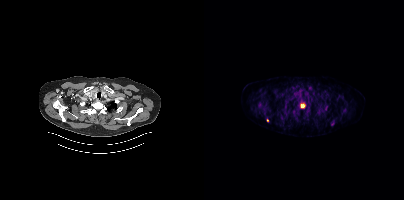
modality: PSMA PET/CT | tracer: [18F]PSMA-1007 | view: axial | PET matrix: 200×200
Coordinates are pixels of the whole 404×200 image, on the PET (right) panel. PSMA-avid tumor lesion bounding boxes (x0,y0,x1,y1): [300,103,308,112]; [258,102,264,108]; [320,107,325,113]; [342,108,346,112]; [308,86,312,90]; [284,103,289,108]. Small PSMA-avid foci (2 to 4 PET voxels across) near (center x, center y): (326, 104); (332, 124); (267, 120).